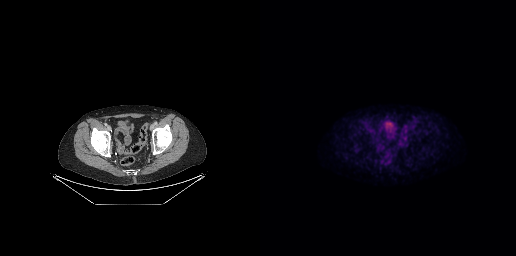
Findings: This slice has no annotated PSMA-avid lesion.
Technique: Two-panel axial: CT | PSMA PET, [18F]PSMA-1007 tracer. PET matrix 256×256, 2.7 mm in-plane voxel size.